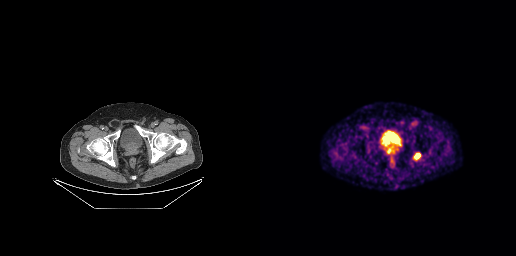
Coordinates are pixels of the whole 516×256 image, on the PET (right) panel. PSMA-avid tumor lesion bounding box (x0, y0)-(x1, y1): (414, 153)-(420, 158). Left: CT. Right: PSMA PET, same axial level, [68Ga]Ga-PSMA-11 tracer.